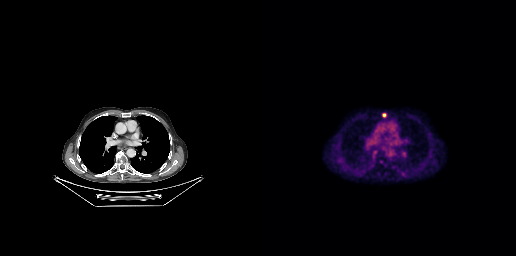
Coordinates are pixels of the whole 516×256 image, on the PET (right) panel. Small PSMA-avid focus (2 to 4 PET voxels across) near (center x, center y): (384, 114).